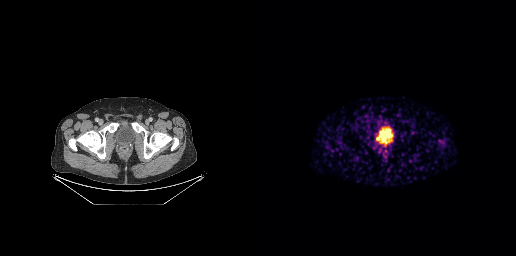
- Left: CT. Right: PSMA PET, same axial level, 68Ga-PSMA tracer
Findings: No PSMA-avid tumor lesions on this slice.